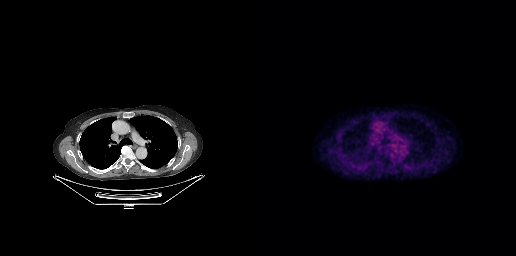
- Left: CT. Right: PSMA PET, same axial level, 18F tracer
- PET matrix 256×256, 2.7 mm in-plane voxel size
Findings: No PSMA-avid tumor lesions on this slice.